Two-panel axial: CT | PSMA PET, 18F tracer.
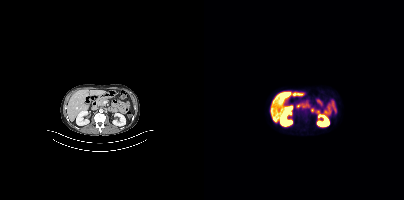
No tumor lesions annotated on this slice.